Paired axial CT (left) and PSMA PET (right), 18F tracer. Acquired on Siemens Biograph mCT Flow 20.
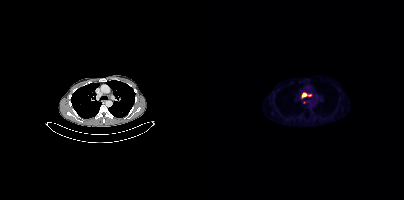
Coordinates are pixels of the whole 404×200 image, on the PET (right) panel. (showing 1 of 2 foci) PSMA-avid tumor lesion bounding box (x0, y0)-(x1, y1): (301, 93)-(310, 98).